Left: CT. Right: PSMA PET, same axial level, [18F]PSMA-1007 tracer. Acquired on Siemens Biograph mCT Flow 20. PET matrix 200×200, 4.1 mm in-plane voxel size.
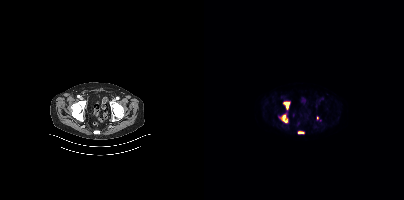
Coordinates are pixels of the whole 404×200 image, on the PET (right) panel. PSMA-avid tumor lesion bounding boxes (x1, y1, x2, y2): x1=283 y1=102 x2=289 y2=109 | x1=282 y1=115 x2=287 y2=122 | x1=298 y1=131 x2=303 y2=133. Small PSMA-avid focus (2 to 4 PET voxels across) near (center x, center y): (317, 117).